Technique: Two-panel axial: CT | PSMA PET, 18F tracer. acquired on Siemens Biograph mCT Flow 20. PET matrix 200×200, 4.1 mm in-plane voxel size.
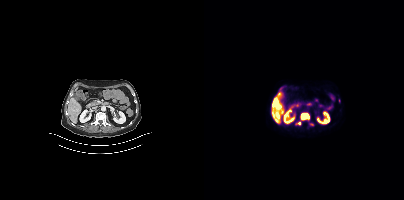
Findings: Coordinates are pixels of the whole 404×200 image, on the PET (right) panel. (showing 4 of 5 foci) PSMA-avid tumor lesion bounding boxes (x0,y0,x1,y1): [301,113,309,119] [309,123,313,125] [296,122,300,124]. Small PSMA-avid focus (2 to 4 PET voxels across) near (center x, center y): (275, 102).